The head region is masked for de-identification.
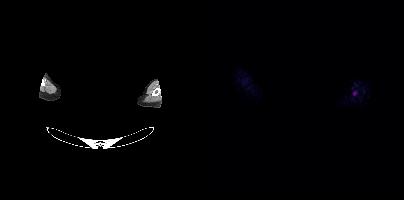
This slice has no annotated PSMA-avid lesion.